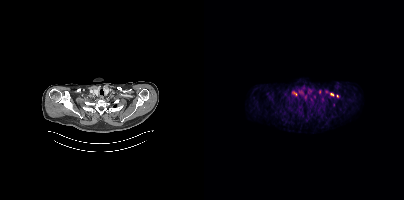
Findings: Coordinates are pixels of the whole 404×200 image, on the PET (right) panel. (showing 3 of 5 foci) PSMA-avid tumor lesion bounding box (x0,y0,x1,y1): [292,92,296,95]. Small PSMA-avid foci (2 to 4 PET voxels across) near (center x, center y): (319, 91) (332, 94).
- Paired axial CT (left) and PSMA PET (right), 68Ga-PSMA tracer
- slice 364 of 429